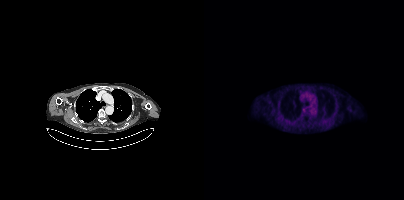
Technique: Two-panel axial: CT | PSMA PET, 18F tracer. PET matrix 200×200, 4.1 mm in-plane voxel size.
Findings: This slice has no annotated PSMA-avid lesion.